Technique: Two-panel axial: CT | PSMA PET, 18F-PSMA tracer. PET matrix 200×200, 4.1 mm in-plane voxel size.
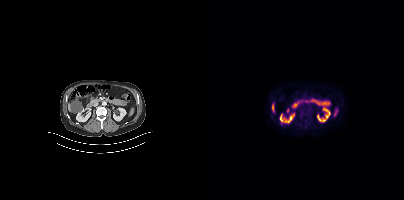
Findings: No PSMA-avid tumor lesions on this slice.